Paired axial CT (left) and PSMA PET (right), [18F]PSMA-1007 tracer. Slice 431 of 435. An anonymization step blacked out a rectangle over the head in this scan.
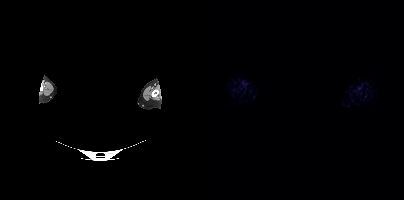
No PSMA-avid tumor lesions on this slice.